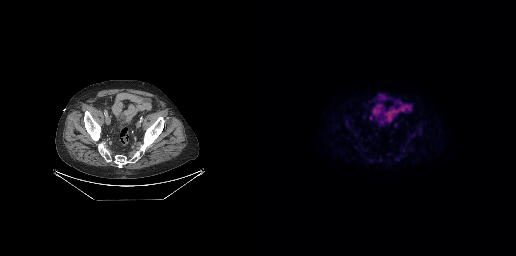
{"modality":"PSMA PET/CT","view":"axial","tracer":"18F","image_size":[516,256],"boxes_on":"pet_panel","coord_format":"x0,y0,x1,y1","psma_avid_lesions":false}